Paired axial CT (left) and PSMA PET (right), [68Ga]Ga-PSMA-11 tracer. Acquired on GE Discovery 690. Slice 83 of 299. PET matrix 256×256, 2.7 mm in-plane voxel size.
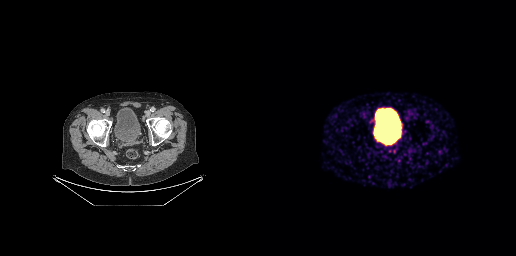
Coordinates are pixels of the whole 516×256 image, on the PET (right) panel. PSMA-avid tumor lesion bounding box (x0, y0)-(x1, y1): (388, 136)-(392, 140).